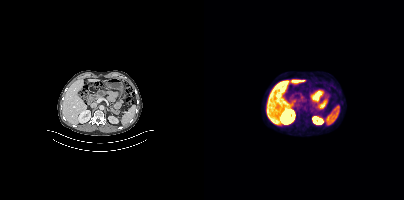
Negative for PSMA-avid disease on this slice.